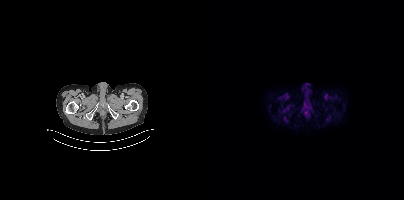
{"modality":"PSMA PET/CT","view":"axial","tracer":"[18F]PSMA-1007","image_size":[404,200],"boxes_on":"pet_panel","coord_format":"x0,y0,x1,y1","psma_avid_lesions":false}